- de-identified by setting a rectangular region to black
- Left: CT. Right: PSMA PET, same axial level, 18F tracer
- acquired on Siemens Biograph mCT Flow 20
- slice 368 of 429
- PET matrix 200×200, 4.1 mm in-plane voxel size
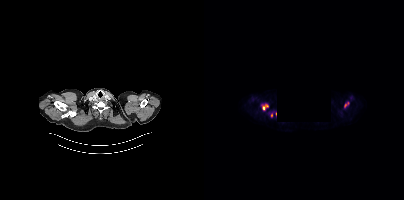
Findings: Coordinates are pixels of the whole 404×200 image, on the PET (right) panel. (showing 3 of 4 foci) PSMA-avid tumor lesion bounding box (x0,y0,x1,y1): [262,104,268,109]. Small PSMA-avid foci (2 to 4 PET voxels across) near (center x, center y): (345, 105) (271, 115).